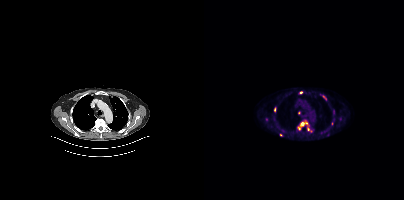
Technique: Two-panel axial: CT | PSMA PET, 18F-PSMA tracer. acquired on Siemens Biograph mCT Flow 20. PET matrix 200×200, 4.1 mm in-plane voxel size.
Findings: Coordinates are pixels of the whole 404×200 image, on the PET (right) panel. (showing 6 of 7 foci) PSMA-avid tumor lesion bounding boxes (x0,y0,x1,y1): [299,120,308,130] [323,95,326,100]. Small PSMA-avid foci (2 to 4 PET voxels across) near (center x, center y): (301, 92) (274, 109) (281, 134) (298, 112).